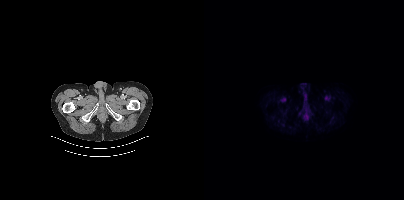
Negative for PSMA-avid disease on this slice. Paired axial CT (left) and PSMA PET (right), 18F-PSMA tracer. PET matrix 200×200, 4.1 mm in-plane voxel size.